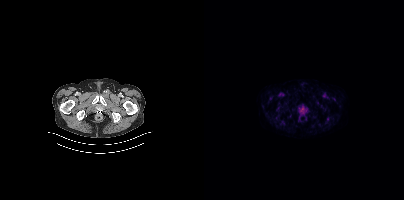
No tumor lesions annotated on this slice.